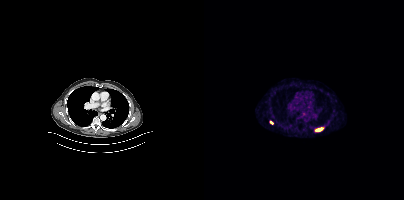
{"modality":"PSMA PET/CT","view":"axial","tracer":"68Ga","image_size":[404,200],"boxes_on":"pet_panel","coord_format":"x0,y0,x1,y1","lesion_bboxes":[[316,128,321,131]],"small_foci_centers":[[271,122]]}